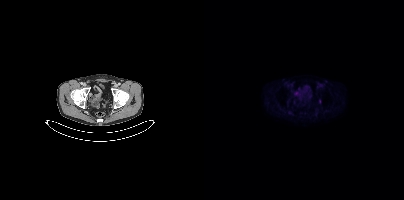
Findings: Coordinates are pixels of the whole 404×200 image, on the PET (right) panel. Small PSMA-avid focus (2 to 4 PET voxels across) near (center x, center y): (319, 101).
- Paired axial CT (left) and PSMA PET (right), 18F-PSMA tracer
- slice position z = -946 mm
- PET matrix 200×200, 4.1 mm in-plane voxel size